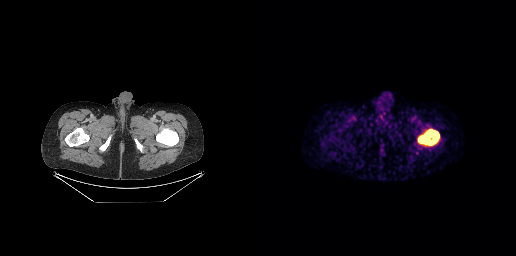
{"image_size":[516,256],"boxes_on":"pet_panel","coord_format":"x0,y0,x1,y1","lesion_bboxes":[[418,129,439,145]],"modality":"PSMA PET/CT","view":"axial","tracer":"68Ga-PSMA"}